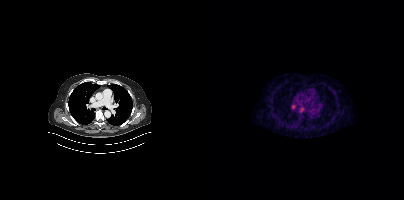
{"modality":"PSMA PET/CT","view":"axial","tracer":"68Ga","image_size":[404,200],"boxes_on":"pet_panel","coord_format":"x0,y0,x1,y1","lesion_bboxes":[],"small_foci_centers":[[293,106]]}